modality: PSMA PET/CT | tracer: [18F]PSMA-1007 | view: axial
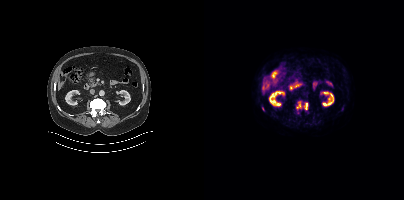
Coordinates are pixels of the whole 404×200 image, on the PET (right) panel. PSMA-avid tumor lesion bounding boxes (x0,y0,x1,y1): [297,101,301,108]; [303,102,308,109].